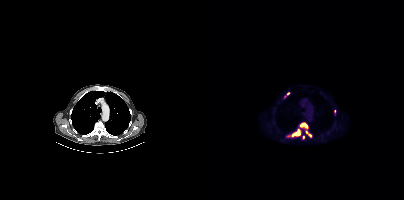
modality: PSMA PET/CT | tracer: 18F | view: axial | PET matrix: 200×200
Coordinates are pixels of the whole 404×200 image, on the PET (right) panel. PSMA-avid tumor lesion bounding boxes (x0,y0,x1,y1): [300,122,308,128] [288,130,299,136] [306,130,311,137] [284,93,289,97]. Small PSMA-avid foci (2 to 4 PET voxels across) near (center x, center y): (303, 137) (334, 111).